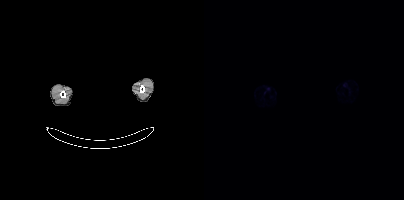
Technique: Paired axial CT (left) and PSMA PET (right), 68Ga-PSMA tracer. slice position z = -1014 mm. PET matrix 200×200, 4.1 mm in-plane voxel size.
Note: Head region blanked for anonymization (face removed).
Findings: This slice has no annotated PSMA-avid lesion.